Technique: Paired axial CT (left) and PSMA PET (right), [18F]PSMA-1007 tracer. slice 259 of 438.
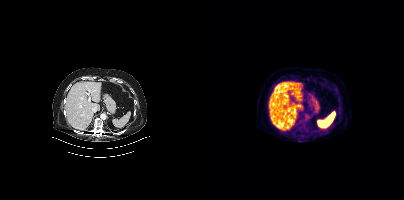
Findings: No tumor lesions annotated on this slice.